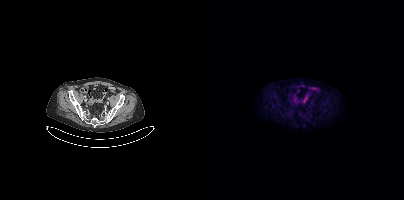
{"modality":"PSMA PET/CT","view":"axial","tracer":"18F","image_size":[404,200],"boxes_on":"pet_panel","coord_format":"x0,y0,x1,y1","psma_avid_lesions":false}